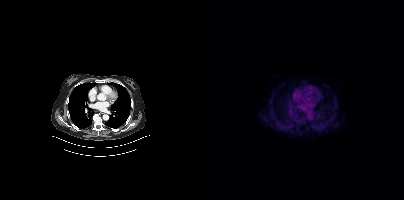
modality: PSMA PET/CT | tracer: [18F]PSMA-1007 | view: axial | PET matrix: 200×200
No PSMA-avid tumor lesions on this slice.